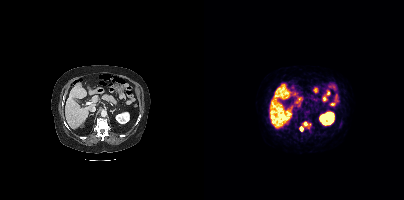
Paired axial CT (left) and PSMA PET (right), 68Ga-PSMA tracer. PET matrix 200×200, 4.1 mm in-plane voxel size. Coordinates are pixels of the whole 404×200 image, on the PET (right) panel. PSMA-avid tumor lesion bounding box (x1, y1, x2, y2): x1=299 y1=121 x2=310 y2=130.